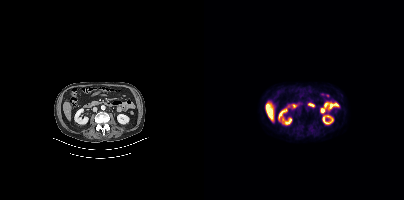
No PSMA-avid tumor lesions on this slice.